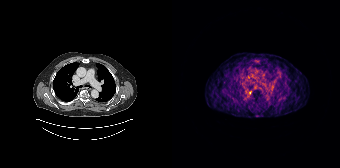
Technique: Paired axial CT (left) and PSMA PET (right), 68Ga tracer. slice 122 of 165.
Findings: Coordinates are pixels of the whole 340×168 image, on the PET (right) panel. Small PSMA-avid foci (2 to 4 PET voxels across) near (center x, center y): (256, 60) / (250, 90).